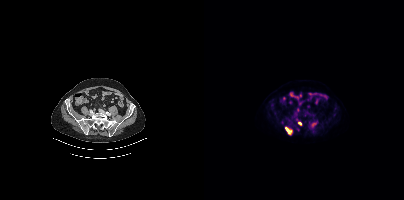
Findings: Coordinates are pixels of the whole 404×200 image, on the PET (right) panel. PSMA-avid tumor lesion bounding boxes (x0, y0)-(x1, y1): (285, 127)-(291, 134); (312, 123)-(316, 126). Small PSMA-avid focus (2 to 4 PET voxels across) near (center x, center y): (300, 123).
Technique: Left: CT. Right: PSMA PET, same axial level, 18F-PSMA tracer. acquired on Siemens Biograph mCT Flow 20. PET matrix 200×200, 4.1 mm in-plane voxel size.